Technique: Left: CT. Right: PSMA PET, same axial level, 18F tracer. slice 311 of 442.
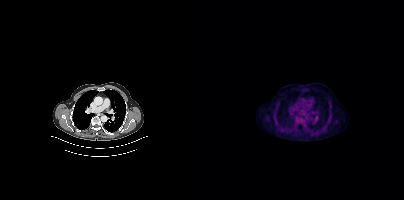
Findings: No PSMA-avid tumor lesions on this slice.